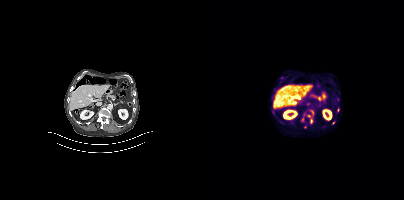
Coordinates are pixels of the whole 404×200 image, on the PET (right) panel. (showing 7 of 9 foci) PSMA-avid tumor lesion bounding boxes (x0, y0)-(x1, y1): (307, 110)-(313, 123) / (278, 119)-(284, 124). Small PSMA-avid foci (2 to 4 PET voxels across) near (center x, center y): (308, 104) / (302, 119) / (333, 122) / (271, 99) / (337, 110).